Two-panel axial: CT | PSMA PET, [18F]PSMA-1007 tracer. PET matrix 200×200, 4.1 mm in-plane voxel size.
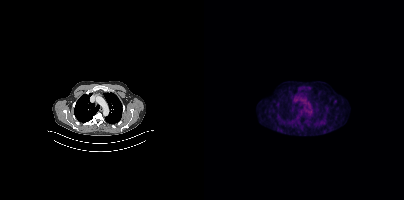
This slice has no annotated PSMA-avid lesion.